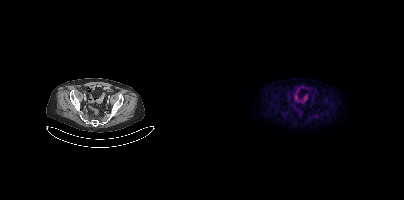
Left: CT. Right: PSMA PET, same axial level, 18F tracer. This slice has no annotated PSMA-avid lesion.